Technique: Left: CT. Right: PSMA PET, same axial level, 18F-PSMA tracer. slice 204 of 371.
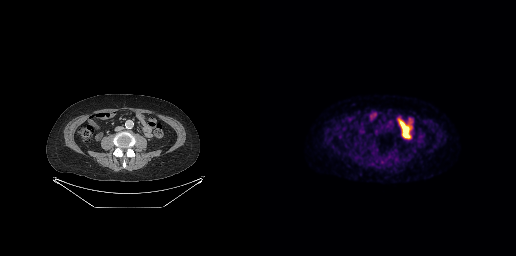
Findings: Negative for PSMA-avid disease on this slice.